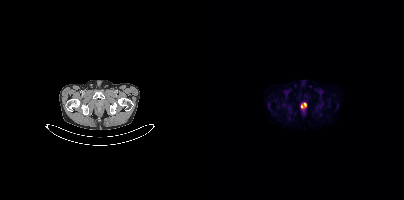
Left: CT. Right: PSMA PET, same axial level, 18F-PSMA tracer. Acquired on Siemens Biograph mCT Flow 20. Slice 59 of 393. Coordinates are pixels of the whole 404×200 image, on the PET (right) panel. PSMA-avid tumor lesion bounding box (x1, y1, x2, y2): x1=301 y1=102 x2=306 y2=108.